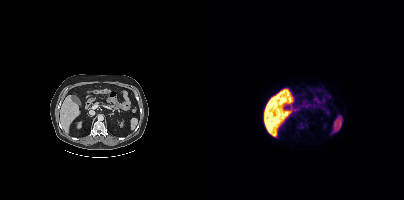
Findings: Negative for PSMA-avid disease on this slice.
- Two-panel axial: CT | PSMA PET, 18F tracer
- slice position z = -1164 mm
- PET matrix 200×200, 4.1 mm in-plane voxel size